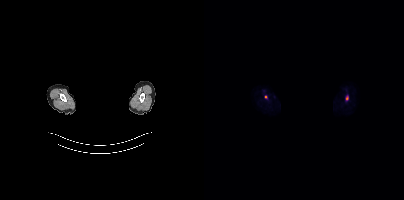
modality: PSMA PET/CT | tracer: 18F | view: axial | de-identification: privacy mask over head
Coordinates are pixels of the whole 404×200 image, on the PET (right) panel. Small PSMA-avid foci (2 to 4 PET voxels across) near (center x, center y): (347, 97), (265, 96).